Technique: Two-panel axial: CT | PSMA PET, 18F tracer. slice position z = -908 mm. PET matrix 200×200, 4.1 mm in-plane voxel size.
Note: De-identified by setting a box covering the face to black before release.
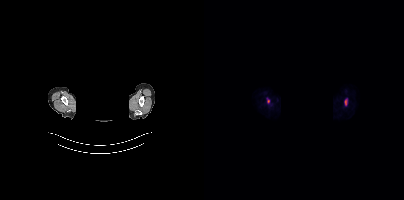
Findings: Coordinates are pixels of the whole 404×200 image, on the PET (right) panel. PSMA-avid tumor lesion bounding box (x0, y0)-(x1, y1): (345, 99)-(347, 105). Small PSMA-avid focus (2 to 4 PET voxels across) near (center x, center y): (268, 101).